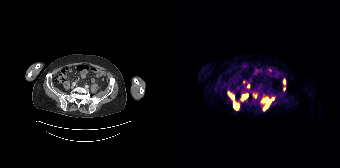
- Left: CT. Right: PSMA PET, same axial level, [68Ga]Ga-PSMA-11 tracer
- acquired on Siemens Biograph 64-4R TruePoint
- slice 84 of 195
Findings: Coordinates are pixels of the whole 340×168 image, on the PET (right) panel. (showing 7 of 8 foci) PSMA-avid tumor lesion bounding boxes (x0,y0,x1,y1): [261,97,273,109]; [241,94,248,100]; [234,104,238,109]; [228,93,234,98]; [284,79,285,83]. Small PSMA-avid foci (2 to 4 PET voxels across) near (center x, center y): (255, 96); (248, 86).